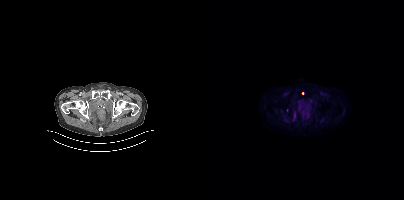
{"modality":"PSMA PET/CT","view":"axial","tracer":"[18F]PSMA-1007","image_size":[404,200],"boxes_on":"pet_panel","coord_format":"x0,y0,x1,y1","partial":true,"lesion_bboxes":[[294,114,295,118]]}